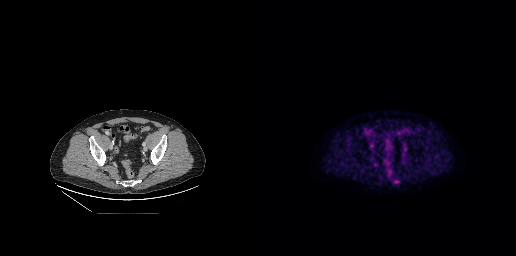
Paired axial CT (left) and PSMA PET (right), 18F-PSMA tracer. Acquired on GE Discovery 690. Slice 74 of 263.
Coordinates are pixels of the whole 516×256 image, on the PET (right) panel. PSMA-avid tumor lesion bounding boxes:
| # | x0 | y0 | x1 | y1 |
|---|---|---|---|---|
| 1 | 392 | 179 | 399 | 183 |